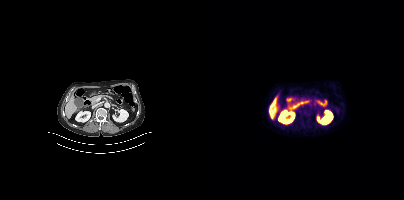
No tumor lesions annotated on this slice.